Paired axial CT (left) and PSMA PET (right), 18F-PSMA tracer. Acquired on Siemens Biograph mCT Flow 20.
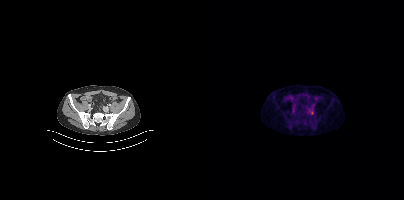
Coordinates are pixels of the whole 404×200 image, on the PET (right) panel. (showing 1 of 2 foci) Small PSMA-avid focus (2 to 4 PET voxels across) near (center x, center y): (312, 112).